modality: PSMA PET/CT | tracer: 68Ga | view: axial | PET matrix: 168×168 | deidentification: facial region redacted
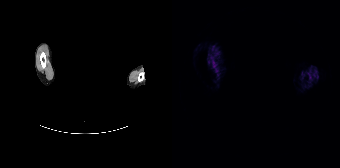
No tumor lesions annotated on this slice.